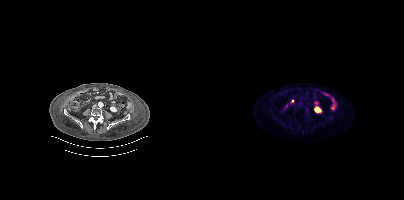
Findings: Coordinates are pixels of the whole 404×200 image, on the PET (right) panel. Small PSMA-avid focus (2 to 4 PET voxels across) near (center x, center y): (307, 110).
Technique: Two-panel axial: CT | PSMA PET, 18F tracer. slice 121 of 344.